- Left: CT. Right: PSMA PET, same axial level, 18F-PSMA tracer
- acquired on GE Discovery 690
- PET matrix 256×256, 2.7 mm in-plane voxel size
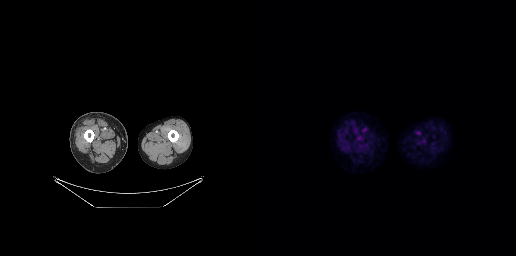
Findings: No PSMA-avid tumor lesions on this slice.